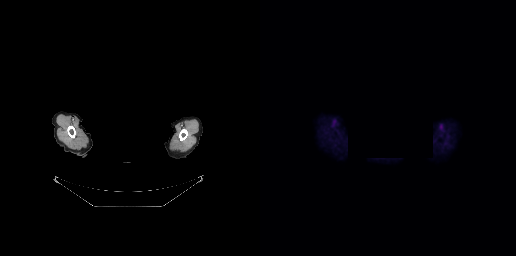
An anonymization step blacked out a rectangle over the head in this scan. Left: CT. Right: PSMA PET, same axial level, [18F]PSMA-1007 tracer. Slice position z = -106 mm. No tumor lesions annotated on this slice.